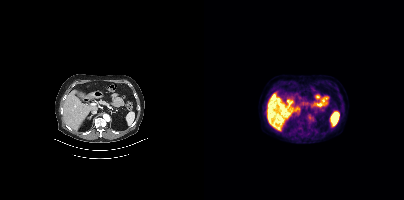
No tumor lesions annotated on this slice.